- Left: CT. Right: PSMA PET, same axial level, 18F-PSMA tracer
- acquired on Siemens Biograph mCT Flow 20
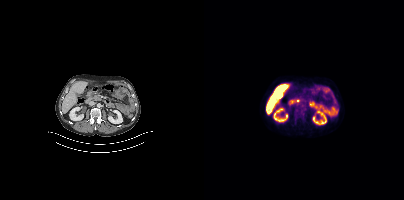
Findings: No PSMA-avid tumor lesions on this slice.